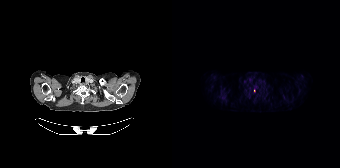
Coordinates are pixels of the whole 340×168 image, on the PET (right) panel. Small PSMA-avid focus (2 to 4 PET voxels across) near (center x, center y): (254, 90).